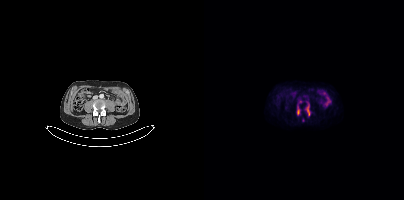
- Two-panel axial: CT | PSMA PET, [18F]PSMA-1007 tracer
- slice 140 of 403
- PET matrix 200×200, 4.1 mm in-plane voxel size
Findings: Coordinates are pixels of the whole 404×200 image, on the PET (right) panel. (showing 2 of 3 foci) PSMA-avid tumor lesion bounding boxes (x0,y0,x1,y1): [306,105,309,115] [297,107,299,114].